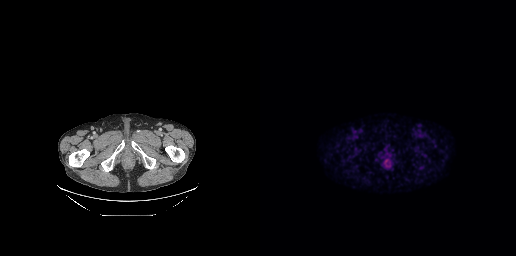
Paired axial CT (left) and PSMA PET (right), [18F]PSMA-1007 tracer. PET matrix 256×256, 2.7 mm in-plane voxel size. This slice has no annotated PSMA-avid lesion.